- Left: CT. Right: PSMA PET, same axial level, 18F-PSMA tracer
- acquired on Siemens Biograph mCT Flow 20
- slice 172 of 433
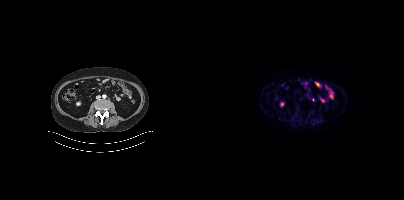
Findings: Only PSMA-avid lesion pieces thinner than 2 PET voxels on this slice (not listed).